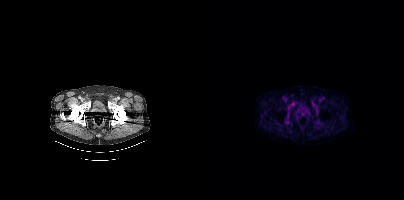
Findings: No PSMA-avid tumor lesions on this slice.
Technique: Two-panel axial: CT | PSMA PET, [18F]PSMA-1007 tracer. slice 64 of 438.